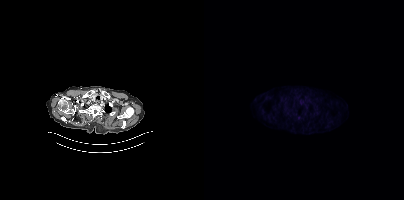
Negative for PSMA-avid disease on this slice.